- Two-panel axial: CT | PSMA PET, 18F-PSMA tracer
- PET matrix 200×200, 4.1 mm in-plane voxel size
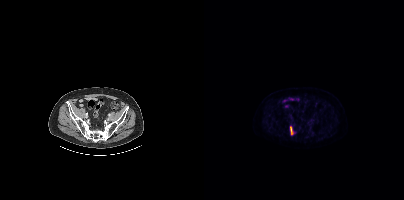
Findings: Coordinates are pixels of the whole 404×200 image, on the PET (right) panel. PSMA-avid tumor lesion bounding box (x1, y1, x2, y2): x1=290 y1=127 x2=292 y2=134.